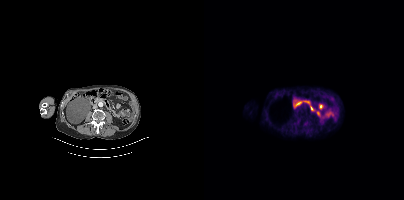
Findings: No PSMA-avid tumor lesions on this slice.
- Two-panel axial: CT | PSMA PET, 18F tracer
- acquired on Siemens Biograph mCT Flow 20
- slice 176 of 411